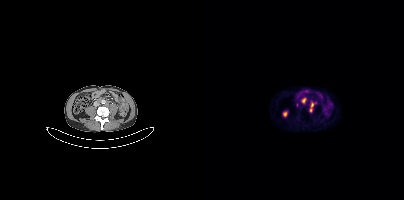
- Paired axial CT (left) and PSMA PET (right), [68Ga]Ga-PSMA-11 tracer
- slice position z = -1516 mm
Findings: Coordinates are pixels of the whole 404×200 image, on the PET (right) panel. (showing 2 of 3 foci) PSMA-avid tumor lesion bounding boxes (x0,y0,x1,y1): [310,102,313,111]; [302,98,305,102].